Technique: Paired axial CT (left) and PSMA PET (right), [18F]PSMA-1007 tracer. slice position z = -1415 mm.
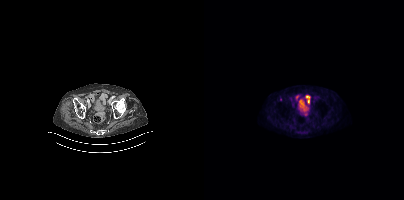
Findings: No PSMA-avid tumor lesions on this slice.